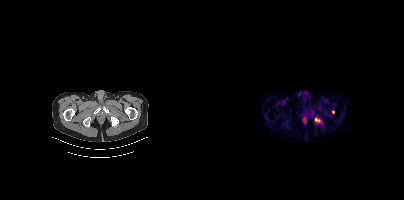
- Paired axial CT (left) and PSMA PET (right), [68Ga]Ga-PSMA-11 tracer
- acquired on Siemens Biograph mCT Flow 20
- PET matrix 200×200, 4.1 mm in-plane voxel size
Findings: Coordinates are pixels of the whole 404×200 image, on the PET (right) panel. PSMA-avid tumor lesion bounding box (x0,y0,x1,y1): [315,118,320,121]. Small PSMA-avid focus (2 to 4 PET voxels across) near (center x, center y): (333, 112).